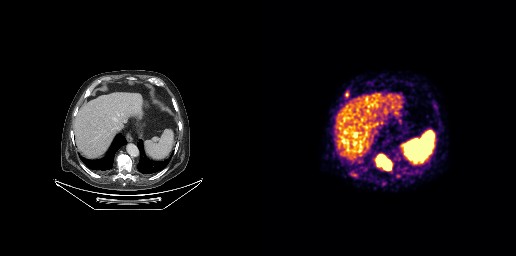
Coordinates are pixels of the whole 516×256 image, on the PET (right) panel. PSMA-avid tumor lesion bounding box (x0, y0)-(x1, y1): (375, 153)-(392, 171). Small PSMA-avid focus (2 to 4 PET voxels across) near (center x, center y): (347, 96).